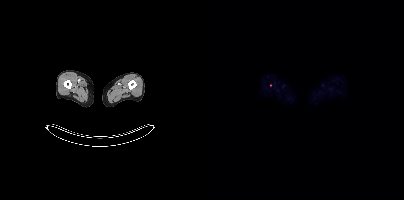
{"modality":"PSMA PET/CT","view":"axial","tracer":"[18F]PSMA-1007","image_size":[404,200],"boxes_on":"pet_panel","coord_format":"x0,y0,x1,y1","partial":true,"lesion_bboxes":[]}